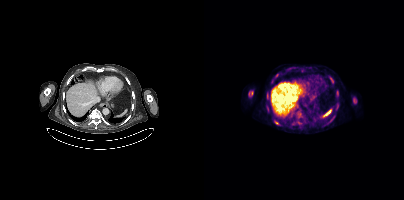
Coordinates are pixels of the whole 404×200 image, on the PET (right) panel. PSMA-avid tumor lesion bounding boxes (x0,y0,x1,y1): [248,91,253,96], [266,106,269,112], [353,98,356,103], [274,121,278,124], [267,93,268,98]. Small PSMA-avid foci (2 to 4 PET voxels across) near (center x, center y): (332, 81), (333, 117), (276, 75), (337, 92), (337, 104).